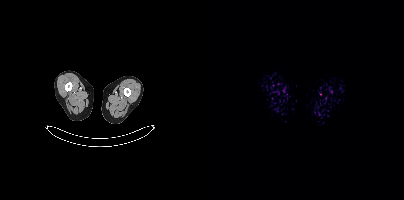
Negative for PSMA-avid disease on this slice.